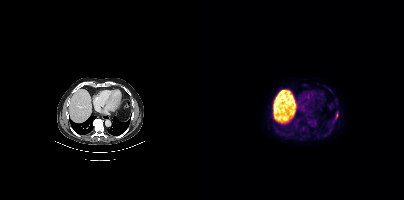
Left: CT. Right: PSMA PET, same axial level, 18F tracer. Acquired on Siemens Biograph mCT Flow 20. Slice 265 of 417. PET matrix 200×200, 4.1 mm in-plane voxel size.
Coordinates are pixels of the whole 404×200 image, on the PET (right) panel. PSMA-avid tumor lesion bounding boxes (partial; 1 more focus not listed):
| # | x0 | y0 | x1 | y1 |
|---|---|---|---|---|
| 1 | 335 | 114 | 337 | 119 |